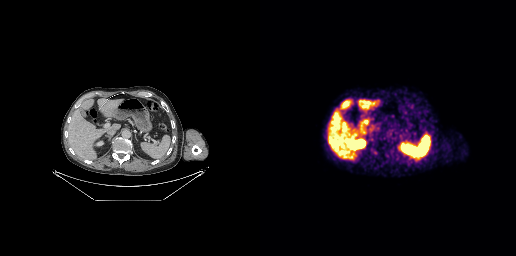
- Left: CT. Right: PSMA PET, same axial level, 68Ga tracer
- acquired on GE Discovery 690
- PET matrix 256×256, 2.7 mm in-plane voxel size
Findings: This slice has no annotated PSMA-avid lesion.